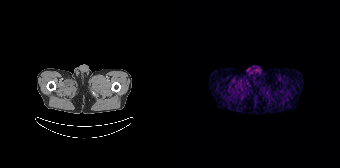
modality: PSMA PET/CT | tracer: [68Ga]Ga-PSMA-11 | view: axial | PET matrix: 168×168
This slice has no annotated PSMA-avid lesion.